modality: PSMA PET/CT | tracer: 68Ga | view: axial
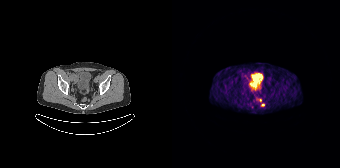
Coordinates are pixels of the whole 340×168 image, on the PET (right) panel. (showing 3 of 4 foci) Small PSMA-avid foci (2 to 4 PET voxels across) near (center x, center y): (262, 104) / (260, 100) / (247, 103).